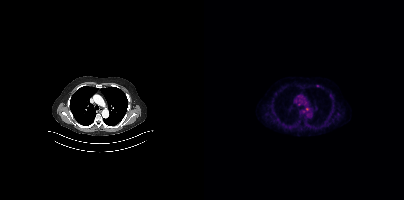
Coordinates are pixels of the whole 404×200 image, on the PET (right) panel. (showing 2 of 3 foci) Small PSMA-avid foci (2 to 4 PET voxels across) near (center x, center y): (307, 109) | (317, 85).